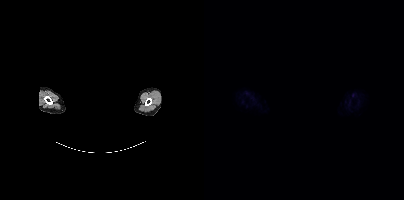
redaction: head region blacked out before release | modality: PSMA PET/CT | tracer: [18F]PSMA-1007 | view: axial
Negative for PSMA-avid disease on this slice.